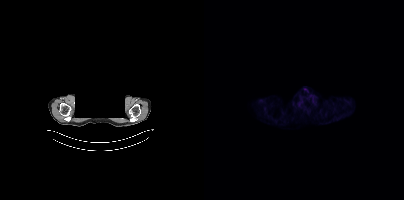
modality: PSMA PET/CT | tracer: 18F-PSMA | view: axial | de-identification: face masked with black rectangle
Negative for PSMA-avid disease on this slice.